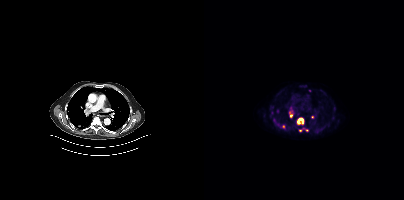
Coordinates are pixels of the whole 404×200 image, on the PET (right) panel. (showing 6 of 10 foci) PSMA-avid tumor lesion bounding box (x1, y1, x2, y2): x1=297 y1=118 x2=303 y2=124. Small PSMA-avid foci (2 to 4 PET voxels across) near (center x, center y): (291, 115) | (312, 116) | (283, 126) | (300, 130) | (309, 90).